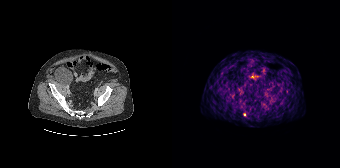
Coordinates are pixels of the whole 340×168 image, on the PET (right) panel. Small PSMA-avid focus (2 to 4 PET voxels across) near (center x, center y): (244, 114).